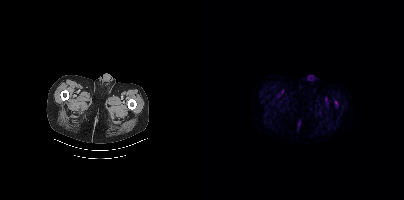
Coordinates are pixels of the whole 404×200 image, on the PET (right) panel. Small PSMA-avid focus (2 to 4 PET voxels across) near (center x, center y): (336, 102). Paired axial CT (left) and PSMA PET (right), 18F tracer.